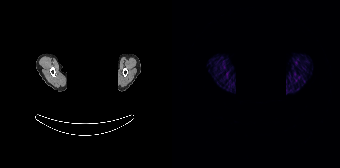
No tumor lesions annotated on this slice. Two-panel axial: CT | PSMA PET, 68Ga tracer. Slice 150 of 165. PET matrix 168×168, 4.1 mm in-plane voxel size. The face region was removed for patient privacy by blanking a rectangle over the head.